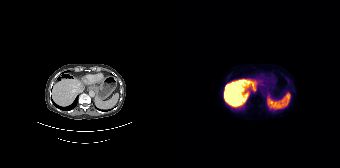
{"modality":"PSMA PET/CT","view":"axial","tracer":"18F-PSMA","image_size":[340,168],"boxes_on":"pet_panel","coord_format":"x0,y0,x1,y1","psma_avid_lesions":false}